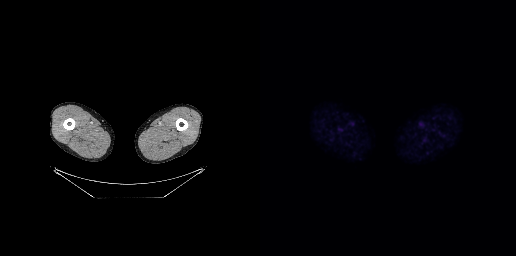
Two-panel axial: CT | PSMA PET, [18F]PSMA-1007 tracer. Acquired on GE Discovery 690. Slice position z = -940 mm. PET matrix 256×256, 2.7 mm in-plane voxel size. No tumor lesions annotated on this slice.